- Left: CT. Right: PSMA PET, same axial level, [18F]PSMA-1007 tracer
- acquired on GE Discovery 690
- slice position z = -294 mm
- PET matrix 256×256, 2.7 mm in-plane voxel size
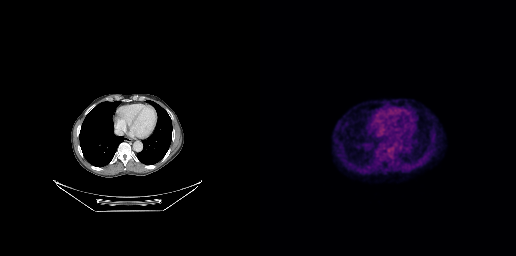
Findings: No PSMA-avid tumor lesions on this slice.